Left: CT. Right: PSMA PET, same axial level, [68Ga]Ga-PSMA-11 tracer. Acquired on Siemens Biograph 64-4R TruePoint. Slice position z = -872 mm. PET matrix 168×168, 4.1 mm in-plane voxel size.
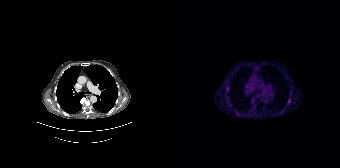
Coordinates are pixels of the whole 340×168 image, on the PET (right) panel. (showing 5 of 6 foci) PSMA-avid tumor lesion bounding box (x1, y1, x2, y2): x1=226 y1=86 x2=228 y2=90. Small PSMA-avid foci (2 to 4 PET voxels across) near (center x, center y): (281, 111) / (237, 112) / (290, 90) / (228, 102).